Paired axial CT (left) and PSMA PET (right), 68Ga-PSMA tracer. PET matrix 200×200, 4.1 mm in-plane voxel size.
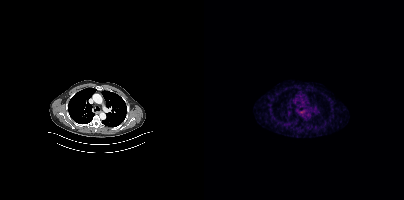
Negative for PSMA-avid disease on this slice.